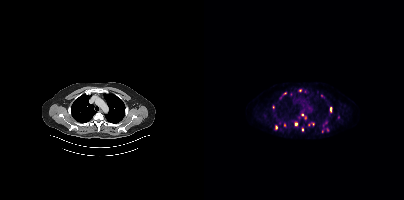
Coordinates are pixels of the whole 404×200 image, on the PET (right) panel. (showing 6 of 11 foci) PSMA-avid tumor lesion bounding box (x0,y0,x1,y1): [330,107,332,112]. Small PSMA-avid foci (2 to 4 PET voxels across) near (center x, center y): (296, 123), (302, 129), (302, 114), (276, 127), (305, 117).